modality: PSMA PET/CT | tracer: 18F | view: axial | PET matrix: 256×256
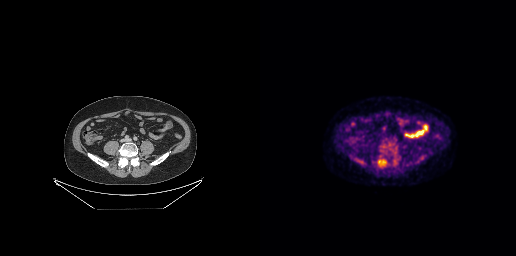
Coordinates are pixels of the whole 516×256 image, on the PET (right) panel. PSMA-avid tumor lesion bounding box (x1, y1, x2, y2): x1=379 y1=159 x2=385 y2=165.